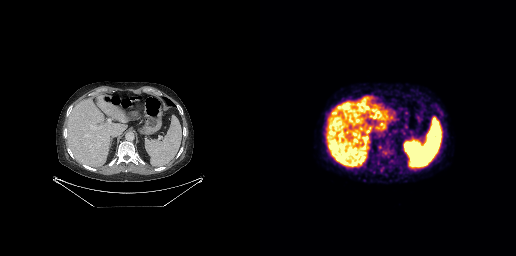
No tumor lesions annotated on this slice.